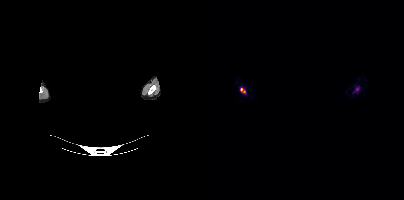
Findings: Coordinates are pixels of the whole 404×200 image, on the PET (right) panel. PSMA-avid tumor lesion bounding boxes (x0,y0,x1,y1): [240,88,245,93]; [353,88,358,92].
- the head region is masked for de-identification
- Left: CT. Right: PSMA PET, same axial level, 68Ga-PSMA tracer
- slice position z = 1040 mm